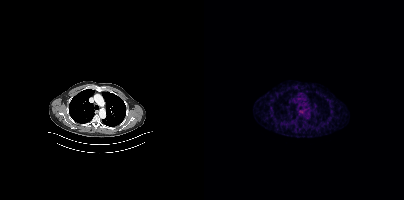
{"modality":"PSMA PET/CT","view":"axial","tracer":"68Ga-PSMA","image_size":[404,200],"boxes_on":"pet_panel","coord_format":"x0,y0,x1,y1","psma_avid_lesions":false}